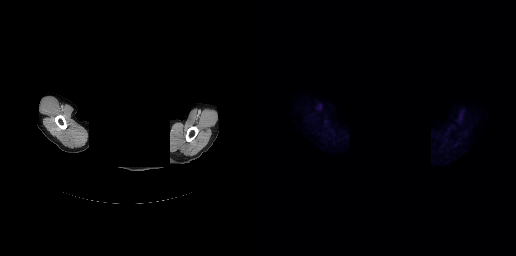
Privacy masking over the head, with the pixels inside a rectangle set to black. Left: CT. Right: PSMA PET, same axial level, 18F-PSMA tracer. No tumor lesions annotated on this slice.